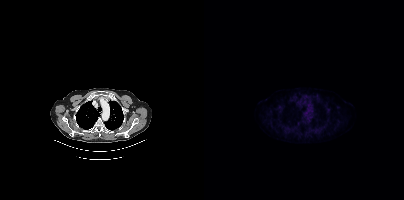
Two-panel axial: CT | PSMA PET, [18F]PSMA-1007 tracer. No PSMA-avid tumor lesions on this slice.